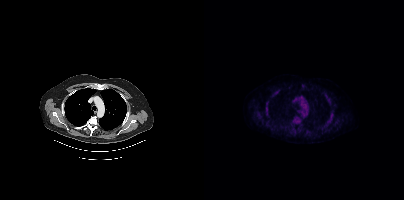
Two-panel axial: CT | PSMA PET, 18F tracer. Slice 348 of 462. PET matrix 200×200, 4.1 mm in-plane voxel size. No tumor lesions annotated on this slice.